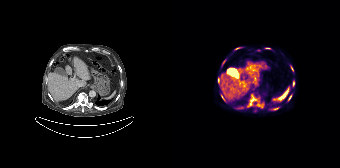
Coordinates are pixels of the whole 340×168 image, on the PET (right) panel. (showing 9 of 11 foci) PSMA-avid tumor lesion bounding boxes (x0, y0)-(x1, y1): (247, 96)-(262, 107) | (288, 95)-(291, 100) | (235, 47)-(240, 49) | (291, 66)-(293, 71) | (293, 81)-(294, 85) | (222, 60)-(225, 64) | (274, 108)-(278, 109). Small PSMA-avid foci (2 to 4 PET voxels across) near (center x, center y): (222, 96) | (218, 79).